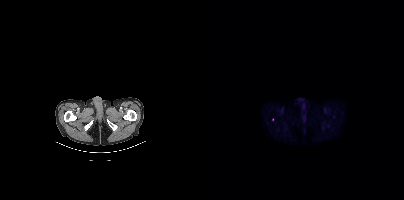
- Left: CT. Right: PSMA PET, same axial level, 18F tracer
- PET matrix 200×200, 4.1 mm in-plane voxel size
Findings: Only PSMA-avid lesion pieces thinner than 2 PET voxels on this slice (not listed).